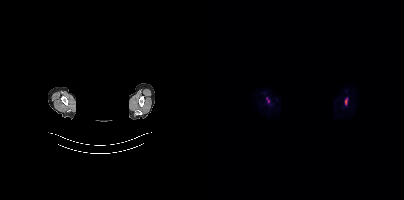
Face de-identified by blanking a block of the head. Paired axial CT (left) and PSMA PET (right), 18F-PSMA tracer. Slice position z = -906 mm.
Coordinates are pixels of the whole 404×200 image, on the PET (right) panel. PSMA-avid tumor lesion bounding boxes (partial; 2 more foci not listed):
| # | x0 | y0 | x1 | y1 |
|---|---|---|---|---|
| 1 | 345 | 98 | 347 | 104 |